Technique: Two-panel axial: CT | PSMA PET, 18F-PSMA tracer. slice 1 of 391. PET matrix 200×200, 4.1 mm in-plane voxel size.
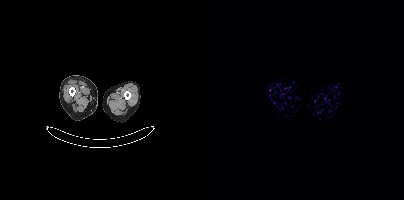
Findings: No PSMA-avid tumor lesions on this slice.